- Left: CT. Right: PSMA PET, same axial level, [68Ga]Ga-PSMA-11 tracer
- PET matrix 200×200, 4.1 mm in-plane voxel size
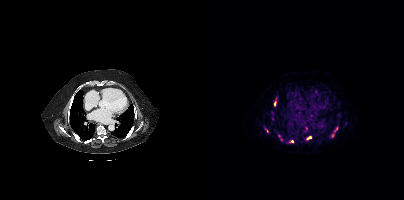
Findings: Coordinates are pixels of the whole 404×200 image, on the PET (right) panel. (showing 6 of 9 foci) PSMA-avid tumor lesion bounding boxes (x0,y0,x1,y1): [331,128,337,137]; [274,101,276,106]; [307,136,311,139]. Small PSMA-avid foci (2 to 4 PET voxels across) near (center x, center y): (292, 141); (267, 131); (281, 139).